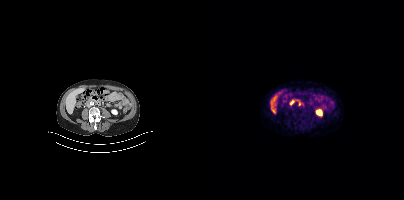
Findings: Coordinates are pixels of the whole 404×200 image, on the PET (right) panel. PSMA-avid tumor lesion bounding box (x1, y1, x2, y2): x1=290 y1=100 x2=294 y2=105. Small PSMA-avid focus (2 to 4 PET voxels across) near (center x, center y): (299, 104).
Technique: Left: CT. Right: PSMA PET, same axial level, [68Ga]Ga-PSMA-11 tracer. slice 137 of 373. PET matrix 200×200, 4.1 mm in-plane voxel size.